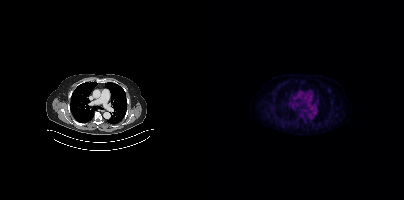
{"modality":"PSMA PET/CT","view":"axial","tracer":"18F","image_size":[404,200],"boxes_on":"pet_panel","coord_format":"x0,y0,x1,y1","psma_avid_lesions":false}